Technique: Two-panel axial: CT | PSMA PET, 18F tracer. slice 45 of 409. PET matrix 200×200, 4.1 mm in-plane voxel size.
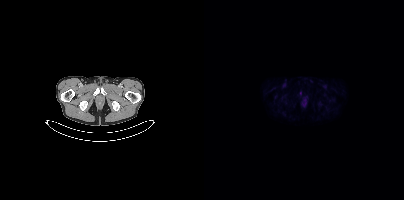
Findings: Coordinates are pixels of the whole 404×200 image, on the PET (right) panel. Small PSMA-avid focus (2 to 4 PET voxels across) near (center x, center y): (300, 92).